Left: CT. Right: PSMA PET, same axial level, 18F-PSMA tracer. Acquired on Siemens Biograph 64-4R TruePoint. PET matrix 168×168, 4.1 mm in-plane voxel size.
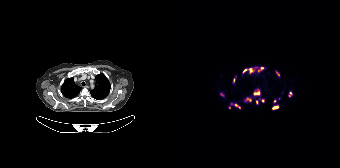
Coordinates are pixels of the whole 340×168 image, on the PET (right) panel. PSMA-avid tumor lesion bounding boxes:
| # | x0 | y0 | x1 | y1 |
|---|---|---|---|---|
| 1 | 243 | 66 | 264 | 73 |
| 2 | 253 | 88 | 260 | 96 |
| 3 | 244 | 97 | 251 | 102 |
| 4 | 272 | 105 | 278 | 109 |
| 5 | 288 | 91 | 292 | 97 |
| 6 | 234 | 103 | 240 | 108 |
| 7 | 275 | 71 | 280 | 76 |
| 8 | 259 | 98 | 264 | 102 |
| 9 | 233 | 76 | 236 | 83 |
| 10 | 220 | 92 | 224 | 96 |
| 11 | 256 | 100 | 258 | 104 |
Small PSMA-avid foci (2 to 4 PET voxels across) near (center x, center y): (275, 101); (279, 98); (231, 103); (229, 107).